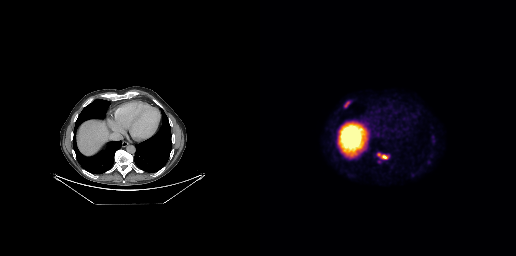
modality: PSMA PET/CT | tracer: [18F]PSMA-1007 | view: axial | PET matrix: 256×256
Coordinates are pixels of the whole 516×256 image, on the PET (right) panel. PSMA-avid tumor lesion bounding boxes (x1, y1, x2, y2): x1=377 y1=153 x2=388 y2=159 / x1=344 y1=101 x2=349 y2=107. Small PSMA-avid focus (2 to 4 PET voxels across) near (center x, center y): (429, 162).